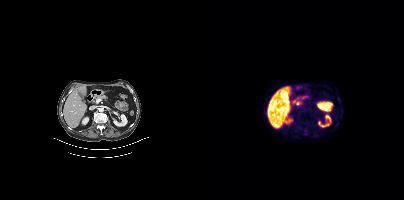
- Paired axial CT (left) and PSMA PET (right), [18F]PSMA-1007 tracer
Findings: No PSMA-avid tumor lesions on this slice.